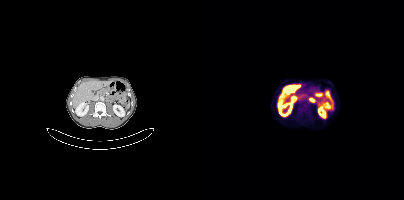
Findings: This slice has no annotated PSMA-avid lesion.
- Left: CT. Right: PSMA PET, same axial level, 18F tracer
- slice position z = -1232 mm
- PET matrix 200×200, 4.1 mm in-plane voxel size